Paired axial CT (left) and PSMA PET (right), 18F tracer. Acquired on Siemens Biograph mCT Flow 20. Slice 217 of 431.
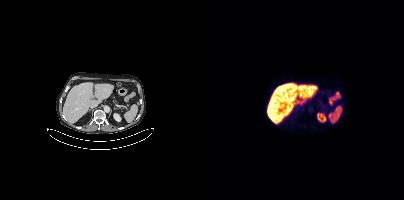
No tumor lesions annotated on this slice.